modality: PSMA PET/CT | tracer: 18F-PSMA | view: axial | PET matrix: 200×200
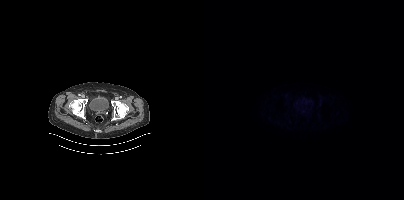
No tumor lesions annotated on this slice.